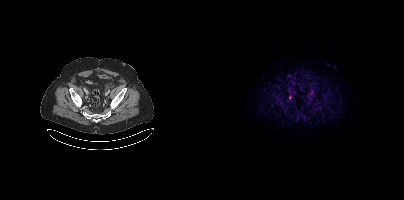
Coordinates are pixels of the whole 404×200 image, on the PET (right) panel. Small PSMA-avid foci (2 to 4 PET voxels across) near (center x, center y): (290, 97); (310, 98). Two-panel axial: CT | PSMA PET, 18F tracer. Acquired on Siemens Biograph mCT Flow 20. Slice position z = -659 mm.